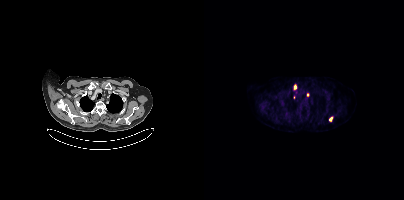
{"modality":"PSMA PET/CT","view":"axial","tracer":"[18F]PSMA-1007","image_size":[404,200],"boxes_on":"pet_panel","coord_format":"x0,y0,x1,y1","partial":true,"lesion_bboxes":[],"small_foci_centers":[[330,118]]}